- Left: CT. Right: PSMA PET, same axial level, 68Ga-PSMA tracer
- acquired on Siemens Biograph 64-4R TruePoint
- PET matrix 168×168, 4.1 mm in-plane voxel size
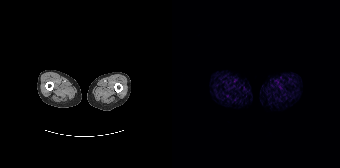
Findings: This slice has no annotated PSMA-avid lesion.